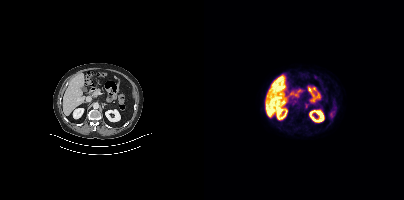
Two-panel axial: CT | PSMA PET, [18F]PSMA-1007 tracer. Coordinates are pixels of the whole 404×200 image, on the PET (right) panel. PSMA-avid tumor lesion bounding box (x0, y0)-(x1, y1): (305, 103)-(308, 108).